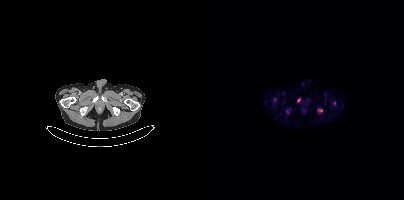
{"modality":"PSMA PET/CT","view":"axial","tracer":"[18F]PSMA-1007","image_size":[404,200],"boxes_on":"pet_panel","coord_format":"x0,y0,x1,y1","partial":true,"lesion_bboxes":[[318,109,322,111]],"small_foci_centers":[[298,99],[334,102]]}